- Paired axial CT (left) and PSMA PET (right), [68Ga]Ga-PSMA-11 tracer
- slice position z = -821 mm
- PET matrix 256×256, 2.7 mm in-plane voxel size
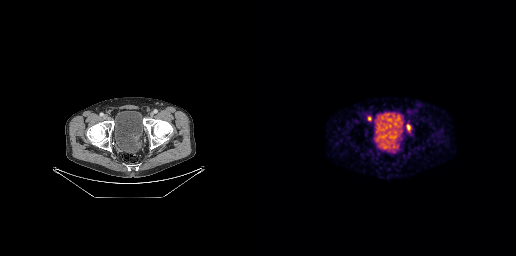
Findings: Coordinates are pixels of the whole 516×256 image, on the PET (right) panel. PSMA-avid tumor lesion bounding boxes (x1, y1, x2, y2): x1=385 y1=125 x2=394 y2=134; x1=367 y1=116 x2=371 y2=121; x1=406 y1=124 x2=410 y2=131.